modality: PSMA PET/CT | tracer: 68Ga-PSMA | view: axial
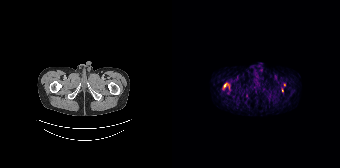
Coordinates are pixels of the whole 340×168 image, on the PET (right) panel. (showing 2 of 3 foci) PSMA-avid tumor lesion bounding box (x0, y0)-(x1, y1): (223, 83)-(229, 88). Small PSMA-avid focus (2 to 4 PET voxels across) near (center x, center y): (282, 90).